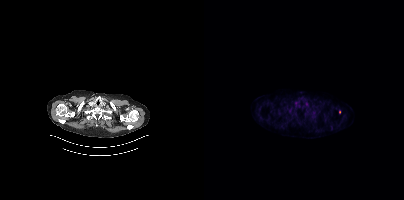
Coordinates are pixels of the whole 404×200 image, on the PET (right) panel. Small PSMA-avid focus (2 to 4 PET voxels across) near (center x, center y): (339, 112). Paired axial CT (left) and PSMA PET (right), 18F-PSMA tracer. Acquired on Siemens Biograph mCT Flow 20. Slice 303 of 354.